modality: PSMA PET/CT | tracer: [68Ga]Ga-PSMA-11 | view: axial
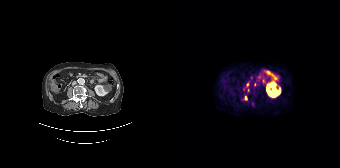
Coordinates are pixels of the whole 340×168 image, on the PET (right) panel. PSMA-avid tumor lesion bounding box (x1, y1, x2, y2): x1=244 y1=96 x2=247 y2=100. Small PSMA-avid foci (2 to 4 PET voxels across) near (center x, center y): (247, 84); (254, 84); (248, 90).